modality: PSMA PET/CT | tracer: 18F | view: axial
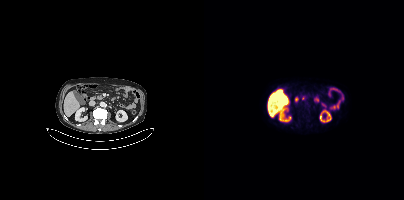
Negative for PSMA-avid disease on this slice.